Two-panel axial: CT | PSMA PET, [18F]PSMA-1007 tracer. Acquired on Siemens Biograph 64-4R TruePoint. Slice 107 of 165.
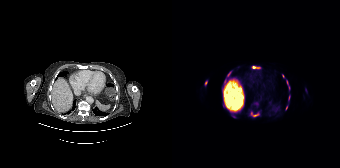
Coordinates are pixels of the whole 340×168 image, on the PET (right) panel. PSMA-avid tumor lesion bounding boxes (partial; 2 more foci not listed):
| # | x0 | y0 | x1 | y1 |
|---|---|---|---|---|
| 1 | 251 | 112 | 258 | 116 |
| 2 | 253 | 66 | 259 | 68 |
Small PSMA-avid foci (2 to 4 PET voxels across) near (center x, center y): (229, 73); (286, 107); (282, 76); (287, 82); (205, 83).